Technique: Paired axial CT (left) and PSMA PET (right), 18F-PSMA tracer. acquired on Siemens Biograph mCT Flow 20. slice 33 of 444. PET matrix 200×200, 4.1 mm in-plane voxel size.
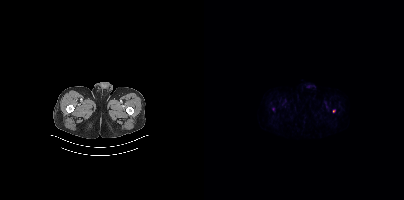
Findings: Coordinates are pixels of the whole 404×200 image, on the PET (right) panel. Small PSMA-avid focus (2 to 4 PET voxels across) near (center x, center y): (333, 111).